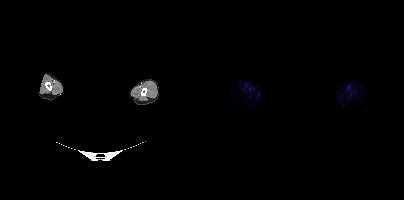
Paired axial CT (left) and PSMA PET (right), [18F]PSMA-1007 tracer. PET matrix 200×200, 4.1 mm in-plane voxel size. An anonymization step blacked out a rectangle over the head in this scan. No PSMA-avid tumor lesions on this slice.